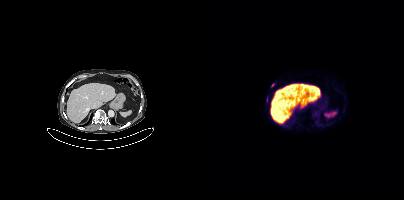
Coordinates are pixels of the whole 404×200 image, on the PET (right) panel. PSMA-avid tumor lesion bounding box (x0, y0)-(x1, y1): (266, 98)-(267, 102). Small PSMA-avid focus (2 to 4 PET voxels across) near (center x, center y): (272, 85).